Two-panel axial: CT | PSMA PET, 18F-PSMA tracer. Acquired on GE Discovery 690. Slice 134 of 263. PET matrix 256×256, 2.7 mm in-plane voxel size.
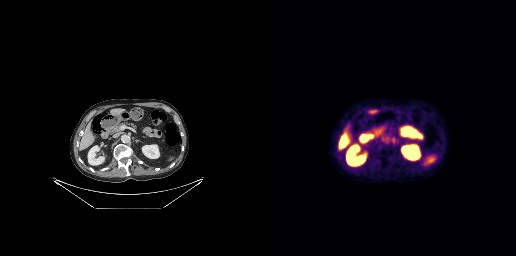
This slice has no annotated PSMA-avid lesion.